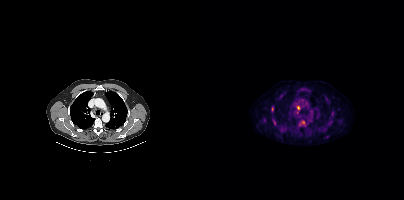
Coordinates are pixels of the whole 404×200 image, on the PET (right) panel. Small PSMA-avid foci (2 to 4 PET voxels across) near (center x, center y): (298, 107) | (272, 108) | (303, 122).